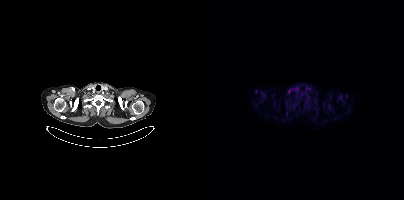
Technique: Left: CT. Right: PSMA PET, same axial level, 18F-PSMA tracer. acquired on Siemens Biograph mCT Flow 20. slice 363 of 431. PET matrix 200×200, 4.1 mm in-plane voxel size.
Findings: This slice has no annotated PSMA-avid lesion.